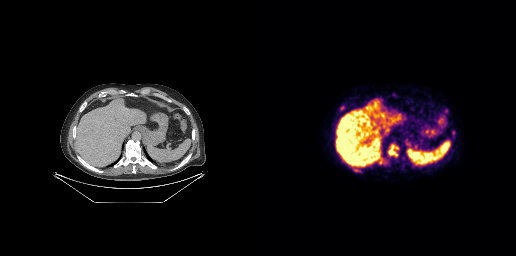
Paired axial CT (left) and PSMA PET (right), 18F-PSMA tracer. Acquired on GE Discovery 690. Slice 186 of 299. PET matrix 256×256, 2.7 mm in-plane voxel size.
Coordinates are pixels of the whole 516×256 image, on the PET (right) panel. PSMA-avid tumor lesion bounding boxes:
| # | x0 | y0 | x1 | y1 |
|---|---|---|---|---|
| 1 | 388 | 144 | 398 | 156 |
| 2 | 340 | 106 | 344 | 110 |